Two-panel axial: CT | PSMA PET, [18F]PSMA-1007 tracer. Acquired on Siemens Biograph mCT Flow 20. PET matrix 200×200, 4.1 mm in-plane voxel size.
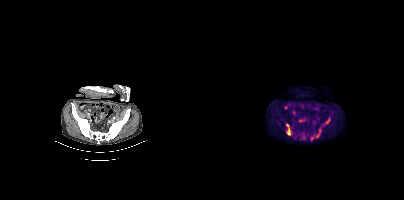
Coordinates are pixels of the whole 404×200 image, on the PET (right) panel. PSMA-avid tumor lesion bounding boxes (x0,y0,x1,y1): [310,128,320,140], [286,124,292,135], [293,135,301,139], [325,117,330,124]. Small PSMA-avid focus (2 to 4 PET voxels across) near (center x, center y): (304, 138).